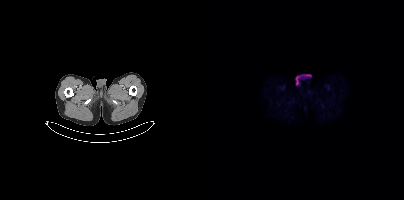
Findings: Negative for PSMA-avid disease on this slice.
Technique: Paired axial CT (left) and PSMA PET (right), [18F]PSMA-1007 tracer. acquired on Siemens Biograph mCT Flow 20. slice 25 of 448. PET matrix 200×200, 4.1 mm in-plane voxel size.